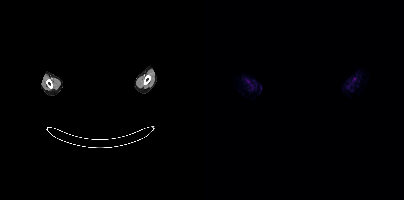
No tumor lesions annotated on this slice.
modality: PSMA PET/CT | tracer: 18F | view: axial | PET matrix: 200×200 | de-identification: head region blanked (face removed)